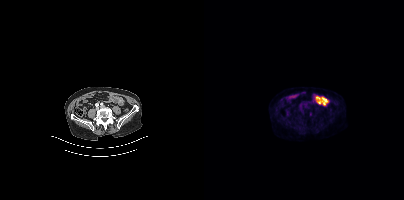
modality: PSMA PET/CT | tracer: [18F]PSMA-1007 | view: axial
Coordinates are pixels of the whole 404×200 image, on the PET (right) panel. Small PSMA-avid focus (2 to 4 PET voxels across) near (center x, center y): (310, 114).